- Left: CT. Right: PSMA PET, same axial level, 18F-PSMA tracer
- slice 251 of 427
- PET matrix 200×200, 4.1 mm in-plane voxel size
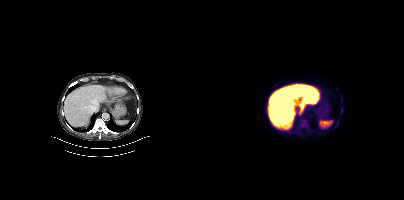
Findings: Coordinates are pixels of the whole 404×200 image, on the PET (right) panel. (showing 4 of 5 foci) PSMA-avid tumor lesion bounding boxes (x1, y1, x2, y2): x1=301 y1=124 x2=306 y2=126 | x1=341 y1=108 x2=342 y2=113. Small PSMA-avid foci (2 to 4 PET voxels across) near (center x, center y): (303, 121) | (341, 97).